Left: CT. Right: PSMA PET, same axial level, 68Ga-PSMA tracer.
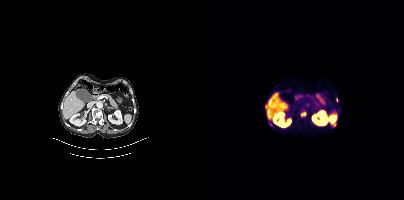
Coordinates are pixels of the whole 404×200 image, on the PET (right) panel. PSMA-avid tumor lesion bounding boxes (partial; 1 more focus not listed):
| # | x0 | y0 | x1 | y1 |
|---|---|---|---|---|
| 1 | 301 | 112 | 305 | 116 |
| 2 | 332 | 123 | 336 | 126 |
| 3 | 269 | 123 | 273 | 126 |
| 4 | 265 | 105 | 266 | 109 |
Small PSMA-avid focus (2 to 4 PET voxels across) near (center x, center y): (268, 119).